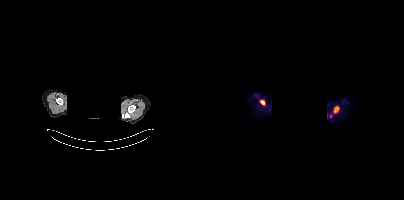
Findings: Coordinates are pixels of the whole 404×200 image, on the PET (right) panel. PSMA-avid tumor lesion bounding boxes (x0, y0)-(x1, y1): (334, 106)-(339, 113) | (260, 100)-(264, 104). Small PSMA-avid focus (2 to 4 PET voxels across) near (center x, center y): (330, 115).
Technique: Left: CT. Right: PSMA PET, same axial level, [18F]PSMA-1007 tracer. PET matrix 200×200, 4.1 mm in-plane voxel size.
Note: Privacy masking over the head, with the pixels inside a rectangle set to black.